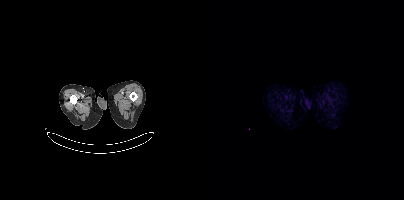
Two-panel axial: CT | PSMA PET, [18F]PSMA-1007 tracer. Slice 14 of 425. This slice has no annotated PSMA-avid lesion.